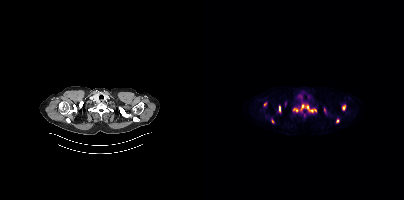
modality: PSMA PET/CT | tracer: 18F-PSMA | view: axial
Coordinates are pixels of the whole 404×200 image, on the PET (right) panel. (showing 10 of 12 foci) PSMA-avid tumor lesion bounding boxes (x0,y0,x1,y1): [342,105,345,109]; [279,106,280,111]; [293,107,295,111]; [310,110,316,112]. Small PSMA-avid foci (2 to 4 PET voxels across) near (center x, center y): (265, 104); (302, 106); (324, 111); (272, 121); (337, 121); (307, 107).